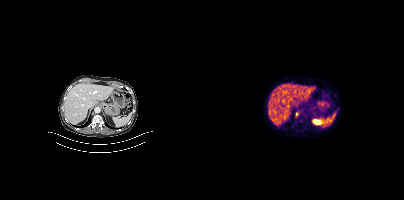
- Paired axial CT (left) and PSMA PET (right), 68Ga-PSMA tracer
Findings: Coordinates are pixels of the whole 404×200 image, on the PET (right) panel. Small PSMA-avid focus (2 to 4 PET voxels across) near (center x, center y): (296, 113).